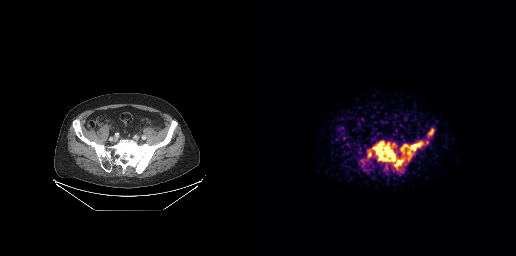
Coordinates are pixels of the whole 516×256 image, on the PET (right) panel. (showing 4 of 5 foci) PSMA-avid tumor lesion bounding boxes (x0,y0,x1,y1): [373,142,404,167], [401,142,422,160], [428,129,433,135], [368,152,371,156].